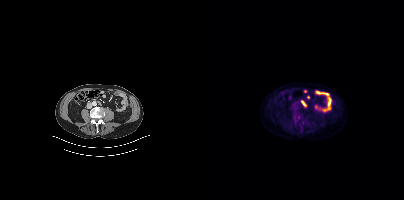
{"modality":"PSMA PET/CT","view":"axial","tracer":"[18F]PSMA-1007","image_size":[404,200],"boxes_on":"pet_panel","coord_format":"x0,y0,x1,y1","psma_avid_lesions":false}